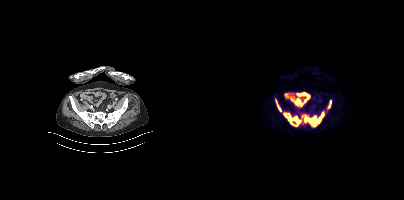
Coordinates are pixels of the whole 404×200 image, on the PET (right) panel. PSMA-avid tumor lesion bounding boxes:
| # | x0 | y0 | x1 | y1 |
|---|---|---|---|---|
| 1 | 302 | 111 | 324 | 126 |
| 2 | 284 | 113 | 295 | 125 |
| 3 | 293 | 116 | 300 | 123 |
| 4 | 276 | 101 | 281 | 111 |
| 5 | 328 | 101 | 331 | 107 |
Left: CT. Right: PSMA PET, same axial level, 18F-PSMA tracer. PET matrix 200×200, 4.1 mm in-plane voxel size.